Paired axial CT (left) and PSMA PET (right), 18F tracer. Acquired on Siemens Biograph mCT Flow 20. Slice 129 of 421.
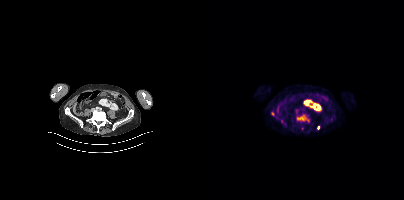
Coordinates are pixels of the whole 404×200 image, on the PET (right) panel. PSMA-avid tumor lesion bounding boxes:
| # | x0 | y0 | x1 | y1 |
|---|---|---|---|---|
| 1 | 297 | 115 | 308 | 121 |
Small PSMA-avid foci (2 to 4 PET voxels across) near (center x, center y): (318, 127); (281, 121); (272, 113).